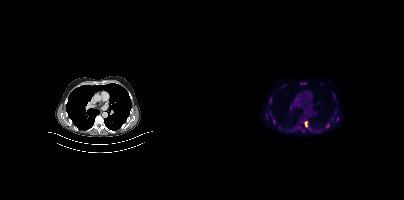
Coordinates are pixels of the whole 404×200 image, on the PET (right) panel. (showing 6 of 7 foci) PSMA-avid tumor lesion bounding boxes (x1, y1, x2, y2): x1=300 y1=82 x2=306 y2=84 | x1=305 y1=121 x2=307 y2=126 | x1=269 y1=98 x2=271 y2=103 | x1=336 y1=117 x2=338 y2=121 | x1=273 y1=119 x2=275 y2=123. Small PSMA-avid focus (2 to 4 PET voxels across) near (center x, center y): (332, 118). Two-panel axial: CT | PSMA PET, [18F]PSMA-1007 tracer. Acquired on Siemens Biograph mCT Flow 20. Slice position z = -342 mm.